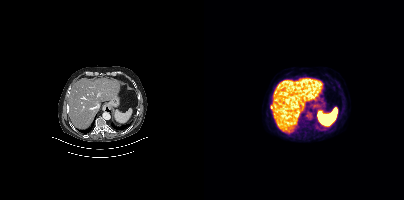
modality: PSMA PET/CT | tracer: 18F | view: axial
Coordinates are pixels of the whole 404×200 image, on the PET (right) panel. PSMA-avid tumor lesion bounding box (x1, y1, x2, y2): x1=270 y1=105 x2=272 y2=109.